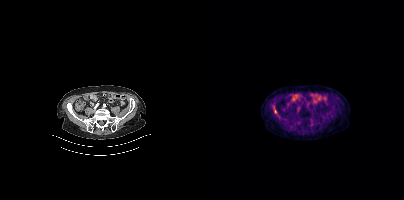
Two-panel axial: CT | PSMA PET, 18F-PSMA tracer. Coordinates are pixels of the whole 404×200 image, on the PET (right) panel. PSMA-avid tumor lesion bounding box (x1, y1, x2, y2): x1=273 y1=108 x2=277 y2=113.